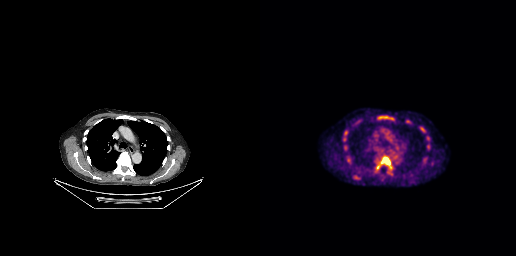
{"modality":"PSMA PET/CT","view":"axial","tracer":"[18F]PSMA-1007","image_size":[516,256],"boxes_on":"pet_panel","coord_format":"x0,y0,x1,y1","partial":true,"lesion_bboxes":[[376,157,391,169],[379,116,387,118]]}